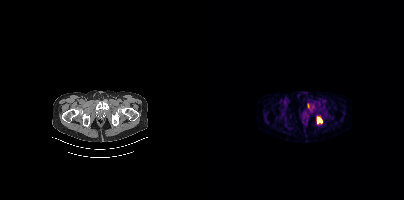
{"modality":"PSMA PET/CT","view":"axial","tracer":"68Ga","image_size":[404,200],"boxes_on":"pet_panel","coord_format":"x0,y0,x1,y1","lesion_bboxes":[[316,116,322,124],[307,103,309,108]]}